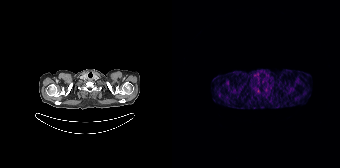
{"modality":"PSMA PET/CT","view":"axial","tracer":"68Ga","image_size":[340,168],"boxes_on":"pet_panel","coord_format":"x0,y0,x1,y1","psma_avid_lesions":false}